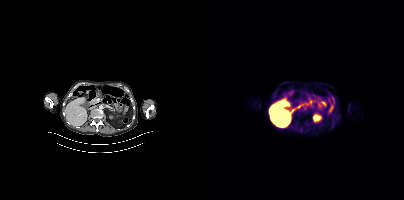
modality: PSMA PET/CT | tracer: 18F | view: axial | PET matrix: 200×200
This slice has no annotated PSMA-avid lesion.